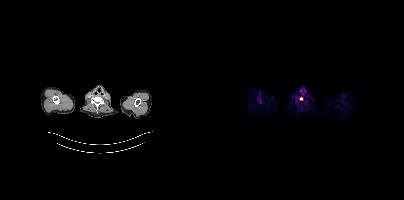
Findings: Coordinates are pixels of the whole 404×200 image, on the PET (right) panel. Small PSMA-avid focus (2 to 4 PET voxels across) near (center x, center y): (301, 98).
Technique: Paired axial CT (left) and PSMA PET (right), 18F-PSMA tracer. acquired on Siemens Biograph mCT Flow 20.